modality: PSMA PET/CT | tracer: 18F-PSMA | view: axial
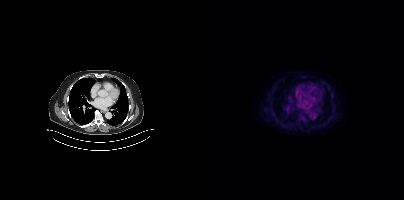
Negative for PSMA-avid disease on this slice.